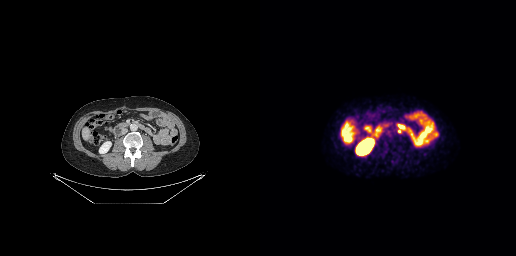
Coordinates are pixels of the whole 516×256 image, on the PET (right) panel. Small PSMA-avid focus (2 to 4 PET voxels across) near (center x, center y): (399, 130).